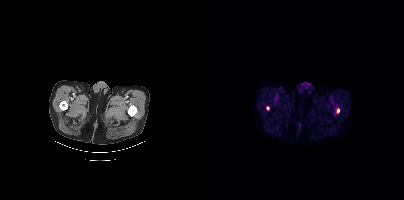
Technique: Paired axial CT (left) and PSMA PET (right), 18F tracer. acquired on Siemens Biograph mCT Flow 20. PET matrix 200×200, 4.1 mm in-plane voxel size.
Findings: Coordinates are pixels of the whole 404×200 image, on the PET (right) panel. PSMA-avid tumor lesion bounding box (x1, y1, x2, y2): x1=337 y1=108 x2=339 y2=112. Small PSMA-avid focus (2 to 4 PET voxels across) near (center x, center y): (267, 108).